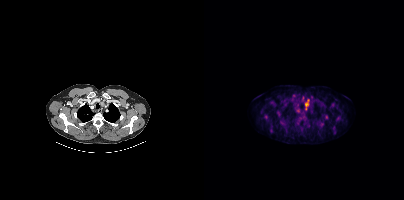
Coordinates are pixels of the whole 404×200 image, on the PET (right) panel. PSMA-avid tumor lesion bounding box (x1, y1, x2, y2): x1=305 y1=99 x2=309 y2=109.